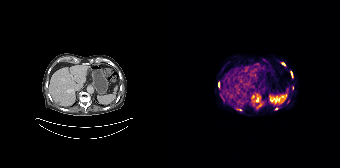
Coordinates are pixels of the whole 340×168 image, on the PET (right) panel. PSMA-avid tumor lesion bounding boxes (partial; 2 more foci not listed):
| # | x0 | y0 | x1 | y1 |
|---|---|---|---|---|
| 1 | 291 | 72 | 292 | 76 |
Small PSMA-avid foci (2 to 4 PET voxels across) near (center x, center y): (292, 87); (283, 64); (218, 85); (276, 108).
Two-panel axial: CT | PSMA PET, 68Ga-PSMA tracer.